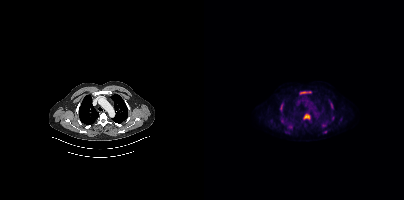
Left: CT. Right: PSMA PET, same axial level, 18F-PSMA tracer. PET matrix 200×200, 4.1 mm in-plane voxel size. Coordinates are pixels of the whole 404×200 image, on the PET (right) panel. (showing 6 of 8 foci) PSMA-avid tumor lesion bounding boxes (x0, y0)-(x1, y1): (304, 114)-(309, 118) / (300, 92)-(310, 93) / (280, 103)-(283, 109) / (330, 102)-(332, 108) / (332, 116)-(334, 120). Small PSMA-avid focus (2 to 4 PET voxels across) near (center x, center y): (324, 132).